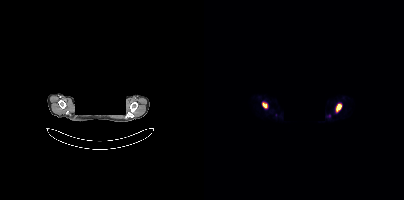
De-identified by setting a box covering the face to black before release.
Coordinates are pixels of the whole 404×200 image, on the PET (right) panel. PSMA-avid tumor lesion bounding boxes (x0, y0)-(x1, y1): (336, 104)-(341, 111) | (263, 103)-(266, 107).